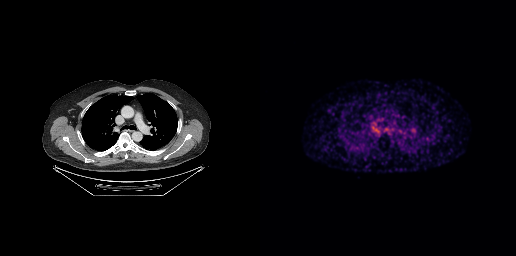
This slice has no annotated PSMA-avid lesion.